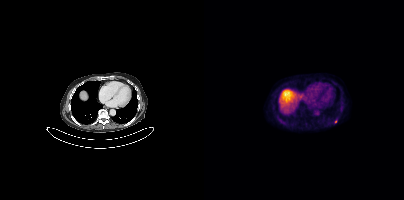
Coordinates are pixels of the whole 404×200 image, on the PET (right) panel. Small PSMA-avid focus (2 to 4 PET voxels across) near (center x, center y): (335, 121).